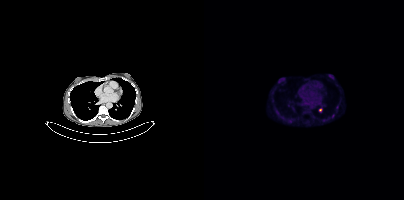
Coordinates are pixels of the whole 404×200 image, on the PET (right) panel. (showing 5 of 6 foci) Small PSMA-avid foci (2 to 4 PET voxels across) near (center x, center y): (333, 115); (337, 107); (320, 110); (290, 121); (278, 113).